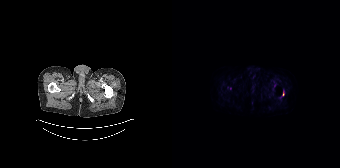
Findings: Coordinates are pixels of the whole 340×168 image, on the PET (right) panel. PSMA-avid tumor lesion bounding box (x0,y0,x1,y1): [282,91,284,95].
Technique: Paired axial CT (left) and PSMA PET (right), [18F]PSMA-1007 tracer. slice position z = -1214 mm. PET matrix 168×168, 4.1 mm in-plane voxel size.